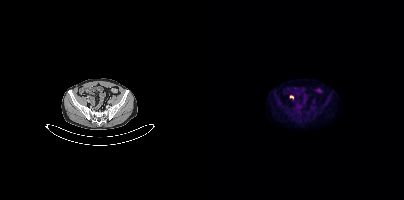
{"image_size":[404,200],"boxes_on":"pet_panel","coord_format":"x0,y0,x1,y1","lesion_bboxes":[],"small_foci_centers":[[291,96]],"modality":"PSMA PET/CT","view":"axial","tracer":"18F"}